Left: CT. Right: PSMA PET, same axial level, 18F-PSMA tracer. Slice position z = -1588 mm. PET matrix 200×200, 4.1 mm in-plane voxel size.
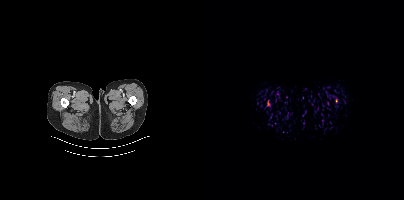
Coordinates are pixels of the whole 404×200 image, on the PET (right) panel. PSMA-avid tumor lesion bounding boxes (partial; 1 more focus not listed):
| # | x0 | y0 | x1 | y1 |
|---|---|---|---|---|
| 1 | 267 | 102 | 270 | 106 |
Small PSMA-avid focus (2 to 4 PET voxels across) near (center x, center y): (336, 100).